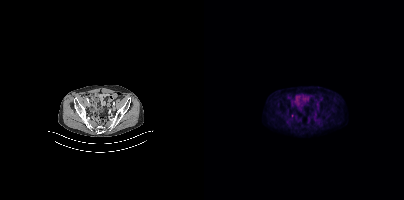
Only PSMA-avid lesion pieces thinner than 2 PET voxels on this slice (not listed).